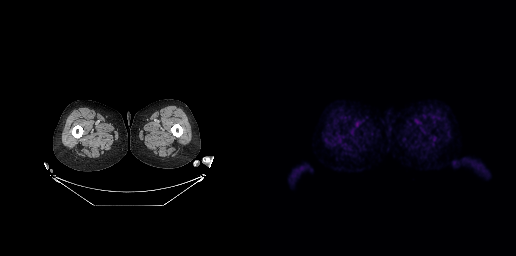
Findings: This slice has no annotated PSMA-avid lesion.
Technique: Two-panel axial: CT | PSMA PET, [18F]PSMA-1007 tracer. slice position z = -965 mm. PET matrix 256×256, 2.7 mm in-plane voxel size.